- privacy masking over the head, with the pixels inside a rectangle set to black
- Paired axial CT (left) and PSMA PET (right), [18F]PSMA-1007 tracer
- acquired on Siemens Biograph mCT Flow 20
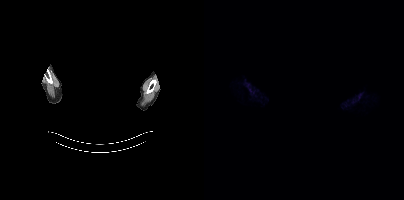
Findings: Negative for PSMA-avid disease on this slice.